Technique: Two-panel axial: CT | PSMA PET, 18F tracer. slice position z = -904 mm.
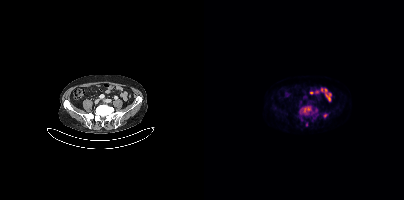
Findings: Coordinates are pixels of the whole 404×200 image, on the PET (right) panel. (showing 3 of 4 foci) PSMA-avid tumor lesion bounding boxes (x0,y0,x1,y1): [300,106,311,114]; [323,113,327,117]. Small PSMA-avid focus (2 to 4 PET voxels across) near (center x, center y): (306, 124).